Technique: Paired axial CT (left) and PSMA PET (right), 18F tracer. acquired on Siemens Biograph mCT Flow 20.
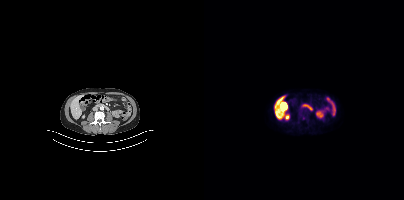
Findings: No tumor lesions annotated on this slice.